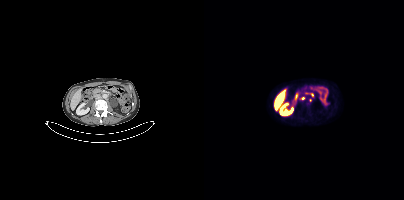
Paired axial CT (left) and PSMA PET (right), 18F tracer. PET matrix 200×200, 4.1 mm in-plane voxel size. Coordinates are pixels of the whole 404×200 image, on the PET (right) panel. Small PSMA-avid foci (2 to 4 PET voxels across) near (center x, center y): (303, 98) | (310, 100).